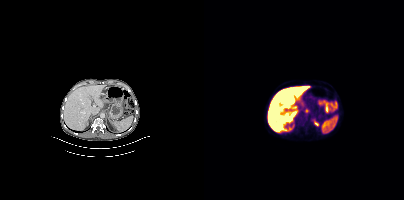
Findings: Coordinates are pixels of the whole 404×200 image, on the PET (right) panel. PSMA-avid tumor lesion bounding box (x0, y0)-(x1, y1): (305, 108)-(309, 112).
Technique: Left: CT. Right: PSMA PET, same axial level, 18F tracer.